Left: CT. Right: PSMA PET, same axial level, [18F]PSMA-1007 tracer. PET matrix 200×200, 4.1 mm in-plane voxel size.
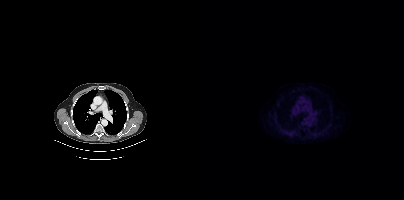
No PSMA-avid tumor lesions on this slice.